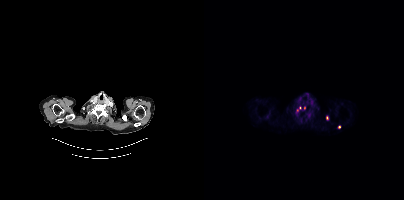
Coordinates are pixels of the whole 404×200 image, on the PET (right) panel. (showing 4 of 5 foci) Small PSMA-avid foci (2 to 4 PET voxels across) near (center x, center y): (327, 117) | (339, 127) | (304, 108) | (299, 107).